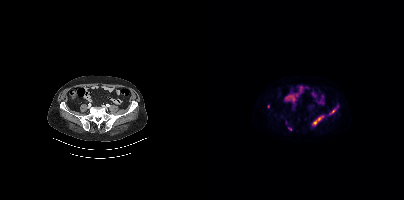
Coordinates are pixels of the whole 404×200 image, on the PET (right) panel. PSMA-avid tumor lesion bounding boxes (partial; 1 more focus not listed):
| # | x0 | y0 | x1 | y1 |
|---|---|---|---|---|
| 1 | 313 | 115 | 324 | 124 |
| 2 | 329 | 105 | 338 | 114 |
Small PSMA-avid focus (2 to 4 PET voxels across) near (center x, center y): (290, 129).
Two-panel axial: CT | PSMA PET, [18F]PSMA-1007 tracer. Acquired on Siemens Biograph mCT Flow 20. Slice 142 of 450. PET matrix 200×200, 4.1 mm in-plane voxel size.